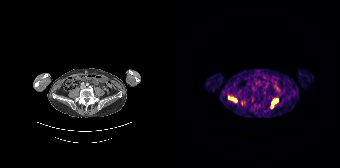
Coordinates are pixels of the whole 340×168 image, on the PET (right) panel. PSMA-avid tumor lesion bounding boxes:
| # | x0 | y0 | x1 | y1 |
|---|---|---|---|---|
| 1 | 271 | 99 | 278 | 108 |
| 2 | 231 | 97 | 236 | 101 |
Small PSMA-avid focus (2 to 4 PET voxels across) near (center x, center y): (228, 97).
Paired axial CT (left) and PSMA PET (right), 68Ga tracer. Acquired on Siemens Biograph 64-4R TruePoint.